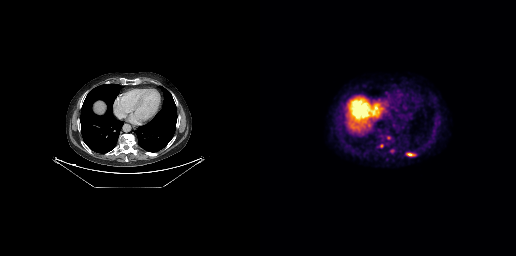
Technique: Left: CT. Right: PSMA PET, same axial level, 18F-PSMA tracer. acquired on GE Discovery 690. slice position z = -279 mm. PET matrix 256×256, 2.7 mm in-plane voxel size.
Findings: Coordinates are pixels of the whole 516×256 image, on the PET (right) panel. PSMA-avid tumor lesion bounding boxes (x0,y0,x1,y1): [407,153,415,156] [379,144,383,147]. Small PSMA-avid focus (2 to 4 PET voxels across) near (center x, center y): (387, 137).